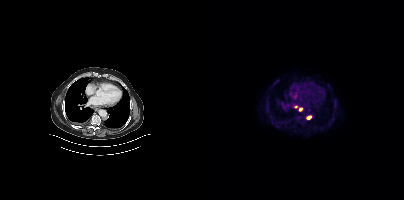
Findings: Coordinates are pixels of the whole 404×200 image, on the PET (right) panel. PSMA-avid tumor lesion bounding box (x0, y0)-(x1, y1): (307, 116)-(311, 119). Small PSMA-avid foci (2 to 4 PET voxels across) near (center x, center y): (300, 109) | (295, 106).
Technique: Paired axial CT (left) and PSMA PET (right), [18F]PSMA-1007 tracer. slice position z = -442 mm.